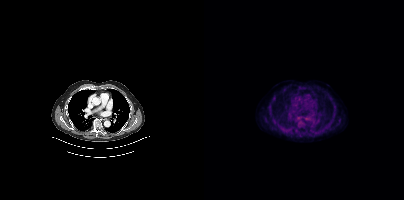
Technique: Left: CT. Right: PSMA PET, same axial level, 18F-PSMA tracer. acquired on Siemens Biograph mCT Flow 20. slice 287 of 409.
Findings: This slice has no annotated PSMA-avid lesion.